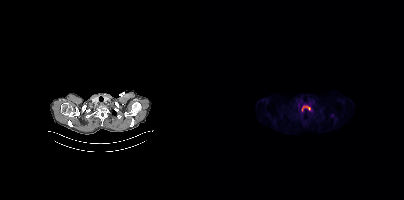
- Paired axial CT (left) and PSMA PET (right), [18F]PSMA-1007 tracer
- slice position z = 508 mm
- PET matrix 200×200, 4.1 mm in-plane voxel size
Findings: Coordinates are pixels of the whole 404×200 image, on the PET (right) panel. PSMA-avid tumor lesion bounding box (x1, y1, x2, y2): x1=303 y1=105 x2=310 y2=110. Small PSMA-avid focus (2 to 4 PET voxels across) near (center x, center y): (302, 110).